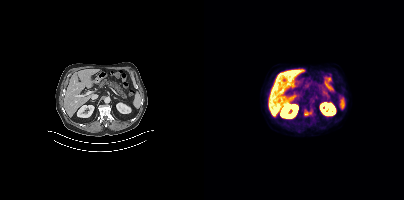
Two-panel axial: CT | PSMA PET, [18F]PSMA-1007 tracer. Slice position z = -1176 mm.
Coordinates are pixels of the whole 404×200 image, on the PET (right) panel. PSMA-avid tumor lesion bounding boxes:
| # | x0 | y0 | x1 | y1 |
|---|---|---|---|---|
| 1 | 304 | 110 | 311 | 115 |